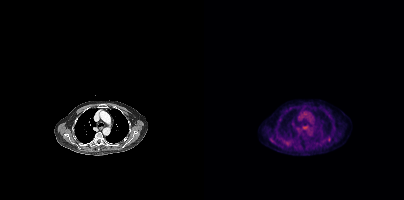
modality: PSMA PET/CT | tracer: 18F-PSMA | view: axial
Coordinates are pixels of the whole 404×200 image, on the PET (right) panel. Small PSMA-avid foci (2 to 4 PET voxels across) near (center x, center y): (328, 139); (279, 118).